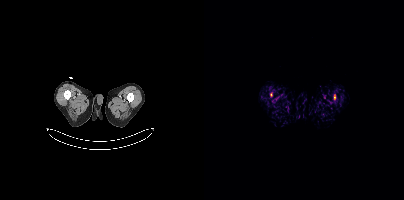
{"image_size":[404,200],"boxes_on":"pet_panel","coord_format":"x0,y0,x1,y1","lesion_bboxes":[[334,94,335,99]],"modality":"PSMA PET/CT","view":"axial","tracer":"18F-PSMA"}